Technique: Two-panel axial: CT | PSMA PET, 18F-PSMA tracer. slice position z = -551 mm.
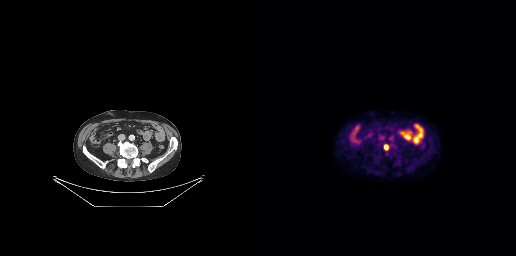
Findings: Coordinates are pixels of the whole 516×256 image, on the PET (right) panel. PSMA-avid tumor lesion bounding box (x0,y0,x1,y1): [384,145,387,149].